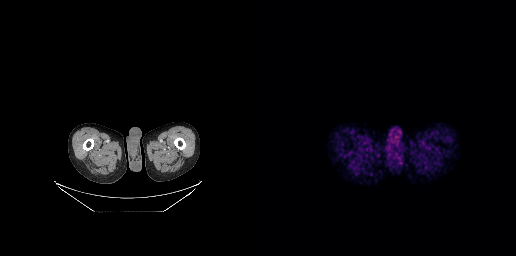
Left: CT. Right: PSMA PET, same axial level, [68Ga]Ga-PSMA-11 tracer. Acquired on GE Discovery 690. No PSMA-avid tumor lesions on this slice.